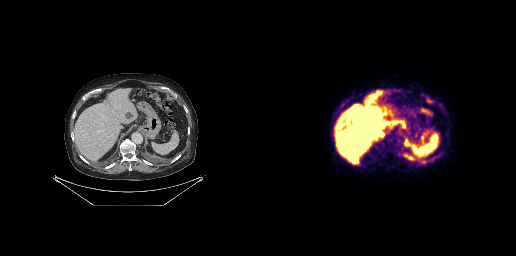
Findings: Coordinates are pixels of the whole 516×256 image, on the PET (right) panel. PSMA-avid tumor lesion bounding box (x0, y0)-(x1, y1): (426, 97)-(432, 103). Small PSMA-avid focus (2 to 4 PET voxels across) near (center x, center y): (423, 162).
Technique: Left: CT. Right: PSMA PET, same axial level, 18F-PSMA tracer. slice 192 of 299. PET matrix 256×256, 2.7 mm in-plane voxel size.